Two-panel axial: CT | PSMA PET, 18F tracer. Acquired on Siemens Biograph mCT Flow 20. PET matrix 200×200, 4.1 mm in-plane voxel size.
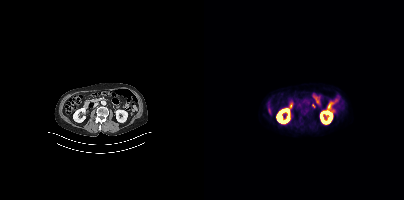
Coordinates are pixels of the whole 404×200 image, on the PET (right) panel. Small PSMA-avid focus (2 to 4 PET voxels across) near (center x, center y): (313, 105).